Technique: Left: CT. Right: PSMA PET, same axial level, 18F tracer. acquired on GE Discovery 690. slice position z = -243 mm. PET matrix 256×256, 2.7 mm in-plane voxel size.
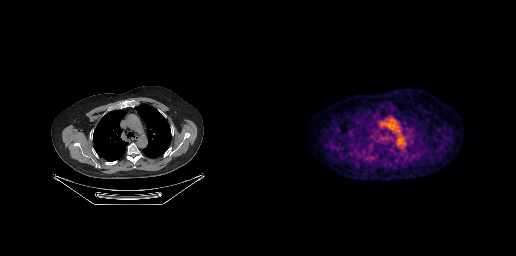
Findings: Negative for PSMA-avid disease on this slice.